Left: CT. Right: PSMA PET, same axial level, [18F]PSMA-1007 tracer. Slice 190 of 438. PET matrix 200×200, 4.1 mm in-plane voxel size.
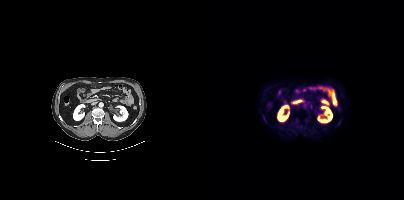
This slice has no annotated PSMA-avid lesion.